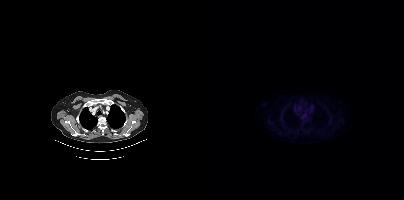
modality: PSMA PET/CT | tracer: [18F]PSMA-1007 | view: axial
Negative for PSMA-avid disease on this slice.